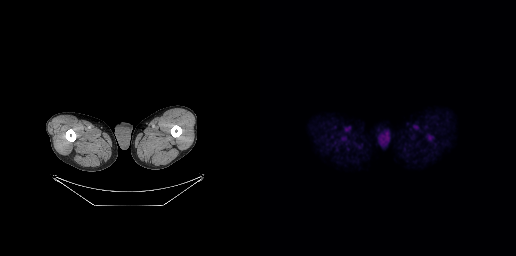
Negative for PSMA-avid disease on this slice.